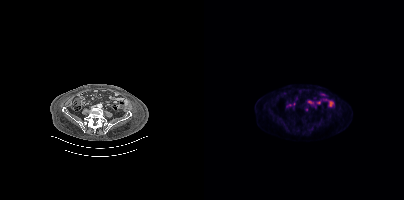
{"modality":"PSMA PET/CT","view":"axial","tracer":"18F","image_size":[404,200],"boxes_on":"pet_panel","coord_format":"x0,y0,x1,y1","lesion_bboxes":[],"small_foci_centers":[[306,109]]}